de-identification: head region blanked (face removed) | modality: PSMA PET/CT | tracer: 18F-PSMA | view: axial | PET matrix: 200×200
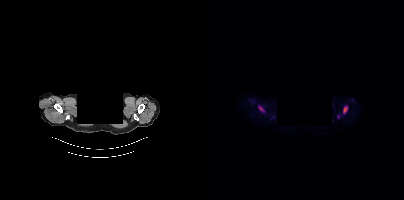
Coordinates are pixels of the whole 404×200 image, on the PET (right) panel. (showing 2 of 3 foci) PSMA-avid tumor lesion bounding boxes (x1, y1, x2, y2): x1=343 y1=106 x2=347 y2=111; x1=258 y1=106 x2=263 y2=111.